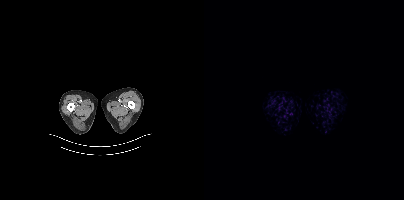
{"modality":"PSMA PET/CT","view":"axial","tracer":"[18F]PSMA-1007","image_size":[404,200],"boxes_on":"pet_panel","coord_format":"x0,y0,x1,y1","psma_avid_lesions":false}